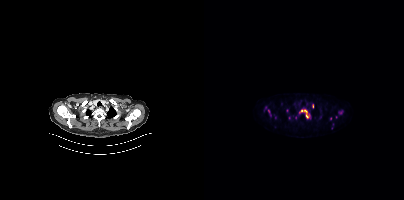
Coordinates are pixels of the whole 404×200 image, on the PET (right) panel. (showing 4 of 6 foci) PSMA-avid tumor lesion bounding boxes (x1, y1, x2, y2): x1=304 y1=110 x2=309 y2=118 / x1=268 y1=109 x2=269 y2=113. Small PSMA-avid foci (2 to 4 PET voxels across) near (center x, center y): (301, 110) / (289, 117). Paired axial CT (left) and PSMA PET (right), [18F]PSMA-1007 tracer. Acquired on Siemens Biograph mCT Flow 20. PET matrix 200×200, 4.1 mm in-plane voxel size.